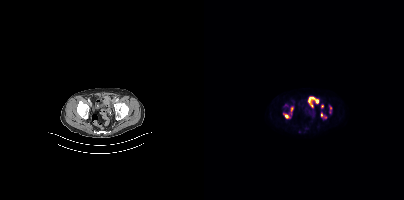
Coordinates are pixels of the whole 404×200 image, on the PET (right) panel. PSMA-avid tumor lesion bounding boxes (x0,y0,x1,y1): [308,97,315,107] [290,107,293,113] [329,106,331,111]. Small PSMA-avid foci (2 to 4 PET voxels across) near (center x, center y): (317, 101) (286, 116) (322, 115) (322, 105).